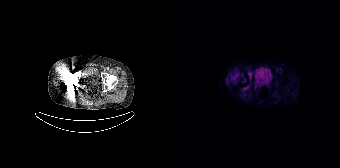
Paired axial CT (left) and PSMA PET (right), [18F]PSMA-1007 tracer. PET matrix 168×168, 4.1 mm in-plane voxel size. Negative for PSMA-avid disease on this slice.